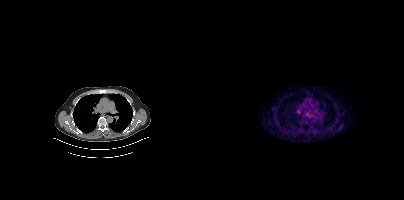
Paired axial CT (left) and PSMA PET (right), 68Ga-PSMA tracer. Acquired on Siemens Biograph mCT Flow 20. Slice 283 of 409. PET matrix 200×200, 4.1 mm in-plane voxel size. This slice has no annotated PSMA-avid lesion.